Technique: Left: CT. Right: PSMA PET, same axial level, [18F]PSMA-1007 tracer.
Note: Privacy masking over the head, with the pixels inside a rectangle set to black.
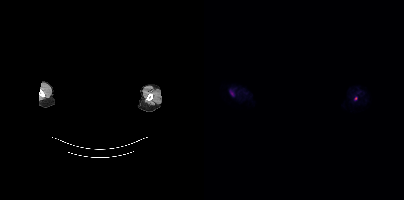
Findings: Coordinates are pixels of the whole 404×200 image, on the PET (right) panel. Small PSMA-avid focus (2 to 4 PET voxels across) near (center x, center y): (355, 98).